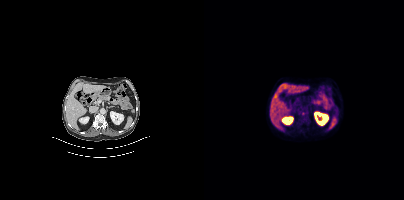
Coordinates are pixels of the whole 404×200 image, on the PET (right) panel. Small PSMA-avid focus (2 to 4 PET voxels across) near (center x, center y): (302, 113).